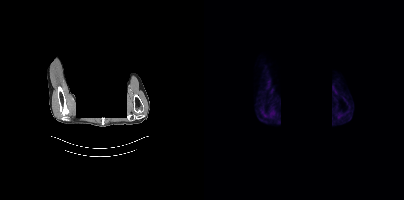
{"modality":"PSMA PET/CT","view":"axial","tracer":"18F","image_size":[404,200],"boxes_on":"pet_panel","coord_format":"x0,y0,x1,y1","de-identification":"face masked with black rectangle","psma_avid_lesions":false}